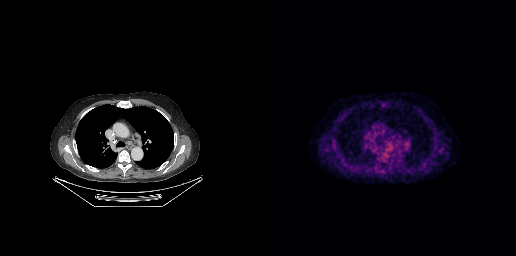
No tumor lesions annotated on this slice.
modality: PSMA PET/CT | tracer: 18F-PSMA | view: axial